Two-panel axial: CT | PSMA PET, [68Ga]Ga-PSMA-11 tracer. Acquired on Siemens Biograph 64-4R TruePoint. PET matrix 168×168, 4.1 mm in-plane voxel size.
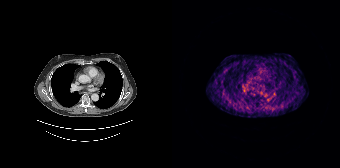
This slice has no annotated PSMA-avid lesion.